- Two-panel axial: CT | PSMA PET, [18F]PSMA-1007 tracer
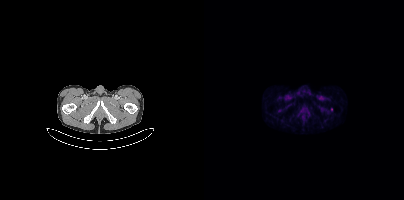
Findings: Coordinates are pixels of the whole 404×200 image, on the PET (right) panel. Small PSMA-avid focus (2 to 4 PET voxels across) near (center x, center y): (331, 109).